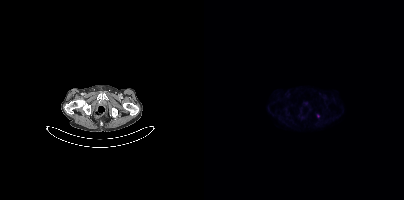
Coordinates are pixels of the whole 404×200 image, on the PET (right) panel. Small PSMA-avid focus (2 to 4 PET voxels across) near (center x, center y): (318, 116).